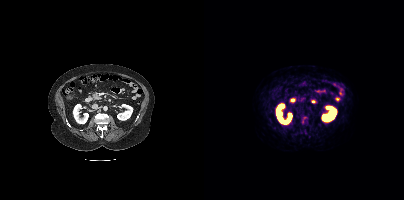
modality: PSMA PET/CT | tracer: 68Ga-PSMA | view: axial
Coordinates are pixels of the whole 404×200 image, on the PET (right) panel. Small PSMA-avid focus (2 to 4 PET voxels across) near (center x, center y): (302, 121).